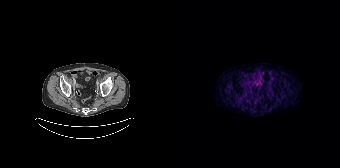
Left: CT. Right: PSMA PET, same axial level, [68Ga]Ga-PSMA-11 tracer. Negative for PSMA-avid disease on this slice.